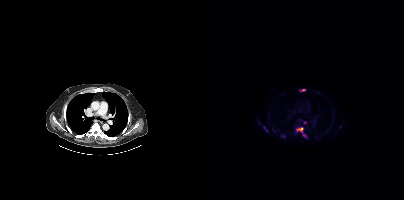
Technique: Left: CT. Right: PSMA PET, same axial level, 18F-PSMA tracer. slice position z = -520 mm.
Findings: Coordinates are pixels of the whole 404×200 image, on the PET (right) panel. PSMA-avid tumor lesion bounding boxes (x1, y1, x2, y2): x1=296 y1=127 x2=303 y2=132; x1=301 y1=89 x2=305 y2=91; x1=263 y1=126 x2=267 y2=131. Small PSMA-avid foci (2 to 4 PET voxels across) near (center x, center y): (305, 122); (304, 135).